Left: CT. Right: PSMA PET, same axial level, [18F]PSMA-1007 tracer. PET matrix 200×200, 4.1 mm in-plane voxel size. Head region blanked for anonymization (face removed).
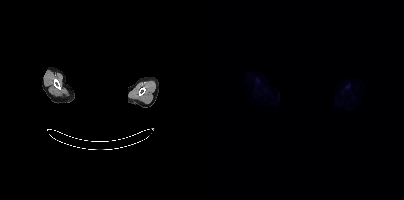
No PSMA-avid tumor lesions on this slice.